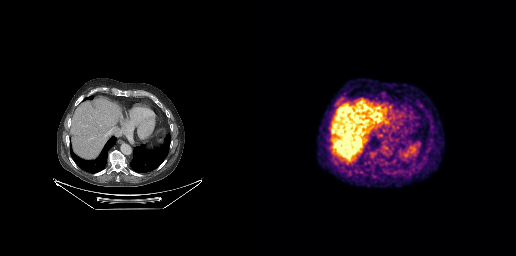
This slice has no annotated PSMA-avid lesion.